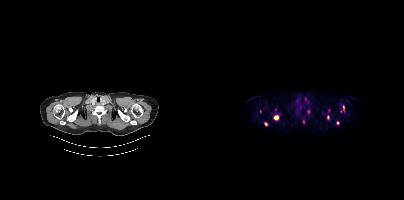
Two-panel axial: CT | PSMA PET, 18F-PSMA tracer. Slice 375 of 444. PET matrix 200×200, 4.1 mm in-plane voxel size.
Coordinates are pixels of the whole 404×200 image, on the PET (right) panel. PSMA-avid tumor lesion bounding boxes (partial; 3 more foci not listed):
| # | x0 | y0 | x1 | y1 |
|---|---|---|---|---|
| 1 | 274 | 116 | 278 | 119 |
Small PSMA-avid foci (2 to 4 PET voxels across) near (center x, center y): (328, 117); (343, 107); (266, 124); (308, 111).